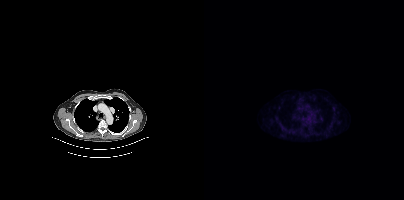
{"modality":"PSMA PET/CT","view":"axial","tracer":"18F-PSMA","image_size":[404,200],"boxes_on":"pet_panel","coord_format":"x0,y0,x1,y1","psma_avid_lesions":false}